Technique: Left: CT. Right: PSMA PET, same axial level, [18F]PSMA-1007 tracer. acquired on Siemens Biograph mCT Flow 20. slice position z = -1538 mm. PET matrix 200×200, 4.1 mm in-plane voxel size.
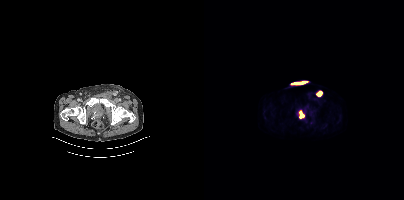
Findings: Coordinates are pixels of the whole 404×200 image, on the PET (right) panel. PSMA-avid tumor lesion bounding boxes (x0,y0,x1,y1): [299,111,304,118], [316,91,322,96].